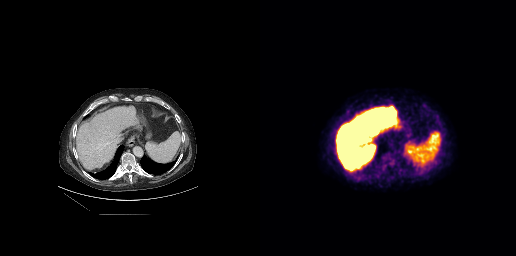
Coordinates are pixels of the whole 516×256 image, on the PET (right) panel. PSMA-avid tumor lesion bounding box (x0, y0)-(x1, y1): (382, 152)-(396, 166).